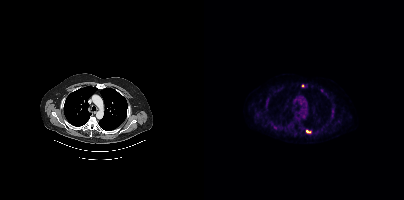
Left: CT. Right: PSMA PET, same axial level, [18F]PSMA-1007 tracer. Coordinates are pixels of the whole 404×200 image, on the PET (right) panel. PSMA-avid tumor lesion bounding box (x1, y1, x2, y2): x1=306 y1=130 x2=310 y2=133. Small PSMA-avid focus (2 to 4 PET voxels across) near (center x, center y): (303, 85).